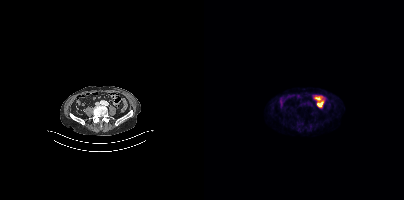
{"modality":"PSMA PET/CT","view":"axial","tracer":"18F","image_size":[404,200],"boxes_on":"pet_panel","coord_format":"x0,y0,x1,y1","psma_avid_lesions":false}